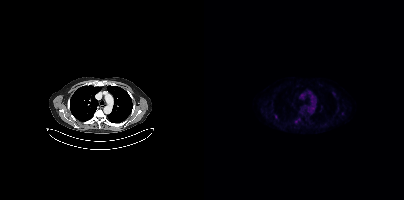
- Paired axial CT (left) and PSMA PET (right), [18F]PSMA-1007 tracer
- acquired on Siemens Biograph mCT Flow 20
- PET matrix 200×200, 4.1 mm in-plane voxel size
Findings: Coordinates are pixels of the whole 404×200 image, on the PET (right) panel. Small PSMA-avid focus (2 to 4 PET voxels across) near (center x, center y): (275, 116).